Left: CT. Right: PSMA PET, same axial level, 18F-PSMA tracer. Slice 275 of 425.
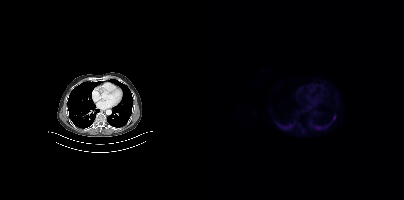
Coordinates are pixels of the whole 404×200 image, on the PET (right) panel. Small PSMA-avid focus (2 to 4 PET voxels across) near (center x, center y): (334, 117).